Two-panel axial: CT | PSMA PET, 18F-PSMA tracer.
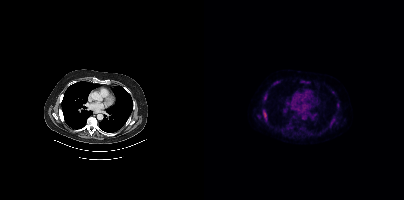
Coordinates are pixels of the whole 404×200 image, on the PET (right) panel. (showing 1 of 2 foci) Small PSMA-avid focus (2 to 4 PET voxels across) near (center x, center y): (264, 114).